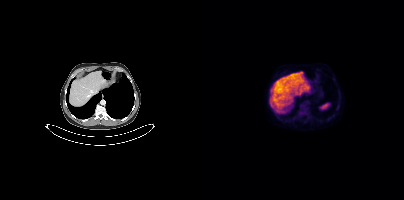
No PSMA-avid tumor lesions on this slice.
modality: PSMA PET/CT | tracer: 18F | view: axial